Technique: Paired axial CT (left) and PSMA PET (right), 18F tracer. acquired on Siemens Biograph mCT Flow 20. PET matrix 200×200, 4.1 mm in-plane voxel size.
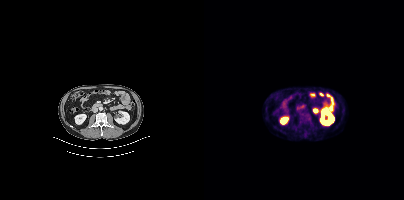
Findings: Coordinates are pixels of the whole 404×200 image, on the PET (right) panel. PSMA-avid tumor lesion bounding box (x1, y1, x2, y2): x1=299 y1=113 x2=311 y2=123.